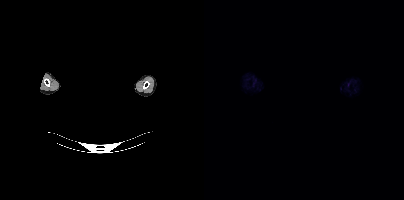
No tumor lesions annotated on this slice.
modality: PSMA PET/CT | tracer: 18F | view: axial | PET matrix: 200×200 | redaction: face masked with black rectangle